modality: PSMA PET/CT | tracer: 18F | view: axial | PET matrix: 256×256
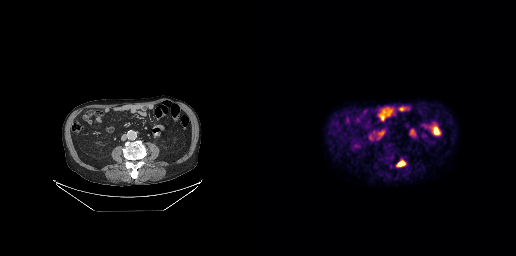
Coordinates are pixels of the whole 516×256 image, on the PET (right) panel. PSMA-avid tumor lesion bounding box (x0,y0,x1,y1): [397,161,404,165].